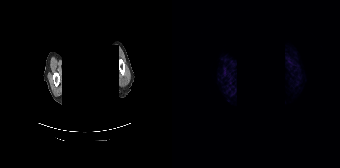
Privacy masking over the head, with the pixels inside a rectangle set to black.
Negative for PSMA-avid disease on this slice.